modality: PSMA PET/CT | tracer: [18F]PSMA-1007 | view: axial
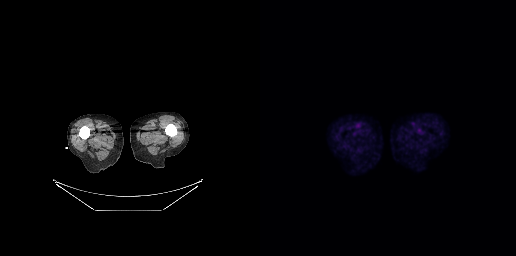
This slice has no annotated PSMA-avid lesion.